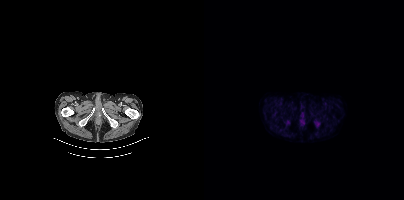
No PSMA-avid tumor lesions on this slice. Left: CT. Right: PSMA PET, same axial level, 18F-PSMA tracer. Slice 55 of 452.